modality: PSMA PET/CT | tracer: [68Ga]Ga-PSMA-11 | view: axial | PET matrix: 200×200
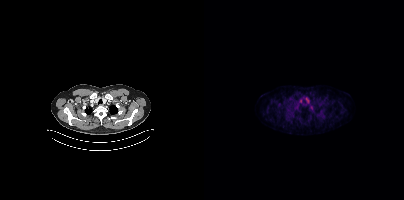
No PSMA-avid tumor lesions on this slice.